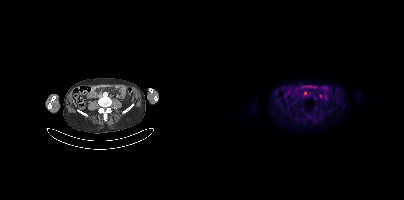
Coordinates are pixels of the whole 404×200 image, on the PET (right) panel. PSMA-avid tumor lesion bounding box (x1, y1, x2, y2): x1=303 y1=91 x2=307 y2=95.
modality: PSMA PET/CT | tracer: 18F | view: axial | PET matrix: 200×200